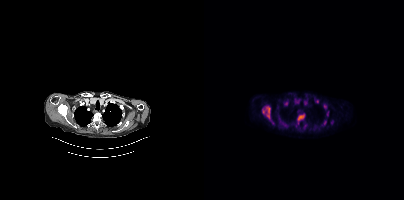
Coordinates are pixels of the whole 404×200 image, on the PET (right) panel. (showing 10 of 11 foci) PSMA-avid tumor lesion bounding boxes (x0,y0,x1,y1): [262,106,270,118]; [281,121,287,126]; [298,115,304,120]; [321,120,326,125]; [284,101,288,105]; [326,111,328,116]. Small PSMA-avid foci (2 to 4 PET voxels across) near (center x, center y): (316, 101); (331, 121); (324, 106); (305, 125).